modality: PSMA PET/CT | tracer: 18F | view: axial | PET matrix: 200×200
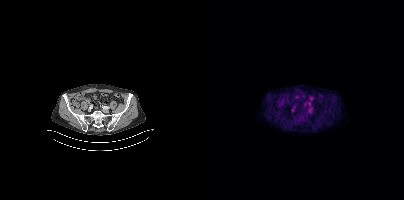
This slice has no annotated PSMA-avid lesion.